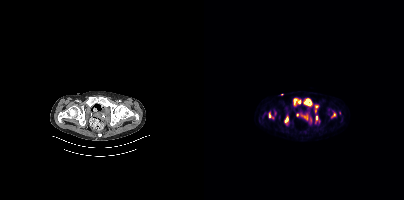
Coordinates are pixels of the whole 404×200 image, on the PET (right) panel. (showing 8 of 10 foci) PSMA-avid tumor lesion bounding boxes (x1, y1, x2, y2): x1=304 y1=98 x2=312 y2=105; x1=293 y1=98 x2=300 y2=105; x1=285 y1=117 x2=288 y2=122; x1=269 y1=113 x2=270 y2=117; x1=316 y1=116 x2=317 y2=120. Small PSMA-avid foci (2 to 4 PET voxels across) near (center x, center y): (316, 106); (334, 114); (315, 110).
modality: PSMA PET/CT | tracer: 18F | view: axial